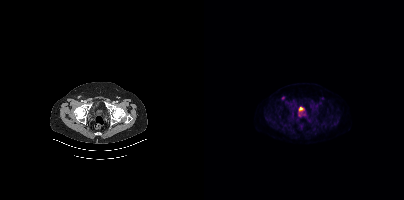
Coordinates are pixels of the whole 404×200 image, on the PET (right) panel. Small PSMA-avid focus (2 to 4 PET voxels across) near (center x, center y): (283, 97). Paired axial CT (left) and PSMA PET (right), 18F tracer. Acquired on Siemens Biograph mCT Flow 20. PET matrix 200×200, 4.1 mm in-plane voxel size.